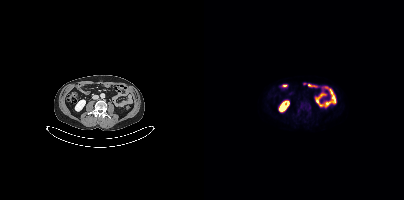
Coordinates are pixels of the whole 404×200 image, on the PET (right) panel. Small PSMA-avid focus (2 to 4 PET voxels across) near (center x, center y): (309, 108).